Paired axial CT (left) and PSMA PET (right), 18F-PSMA tracer. Acquired on Siemens Biograph mCT Flow 20.
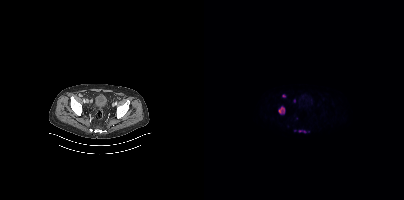
Coordinates are pixels of the whole 404×200 image, on the PET (right) panel. PSMA-avid tumor lesion bounding boxes (partial; 1 more focus not listed):
| # | x0 | y0 | x1 | y1 |
|---|---|---|---|---|
| 1 | 279 | 107 | 284 | 113 |
| 2 | 298 | 130 | 306 | 132 |
Small PSMA-avid foci (2 to 4 PET voxels across) near (center x, center y): (283, 96); (294, 100).